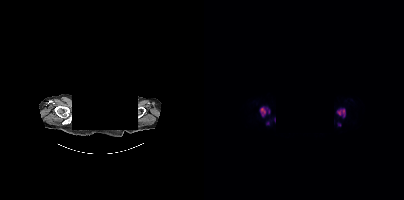
Findings: Coordinates are pixels of the whole 404×200 image, on the PET (right) panel. PSMA-avid tumor lesion bounding boxes (x0,y0,x1,y1): [259,106,270,117], [337,108,345,117]. Small PSMA-avid foci (2 to 4 PET voxels across) near (center x, center y): (267, 122), (339, 124).
- any black rectangle over the head is a privacy mask, not anatomy
- Paired axial CT (left) and PSMA PET (right), [18F]PSMA-1007 tracer
- slice 369 of 423